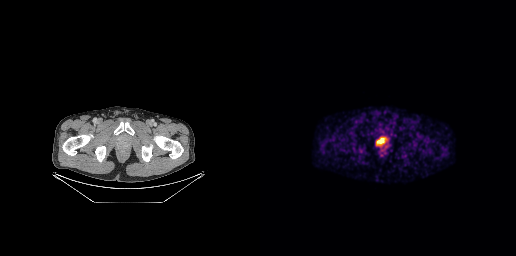
Left: CT. Right: PSMA PET, same axial level, [18F]PSMA-1007 tracer. PET matrix 256×256, 2.7 mm in-plane voxel size.
Coordinates are pixels of the whole 516×256 image, on the PET (right) panel. PSMA-avid tumor lesion bounding boxes:
| # | x0 | y0 | x1 | y1 |
|---|---|---|---|---|
| 1 | 378 | 138 | 385 | 145 |